modality: PSMA PET/CT | tracer: [18F]PSMA-1007 | view: axial | PET matrix: 200×200
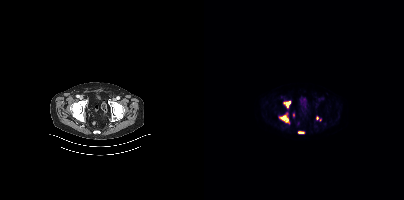
Coordinates are pixels of the whole 404×200 image, on the PET (right) panel. (showing 5 of 6 foci) PSMA-avid tumor lesion bounding boxes (x0, y0)-(x1, y1): (280, 115)-(288, 122) | (284, 101)-(290, 107) | (298, 131)-(303, 133). Small PSMA-avid foci (2 to 4 PET voxels across) near (center x, center y): (317, 118) | (293, 115).